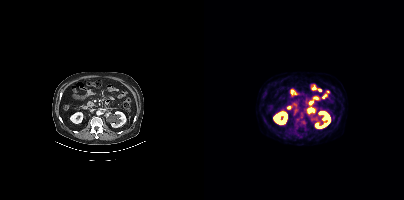
Paired axial CT (left) and PSMA PET (right), 18F tracer. Acquired on Siemens Biograph mCT Flow 20. Slice 214 of 448. No PSMA-avid tumor lesions on this slice.